Technique: Paired axial CT (left) and PSMA PET (right), 18F-PSMA tracer. acquired on Siemens Biograph mCT Flow 20. PET matrix 200×200, 4.1 mm in-plane voxel size.
Note: Any black rectangle over the head is a privacy mask, not anatomy.
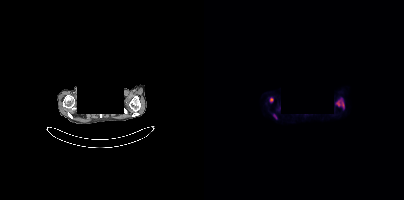
Findings: Coordinates are pixels of the whole 404×200 image, on the PET (right) panel. PSMA-avid tumor lesion bounding box (x1, y1, x2, y2): x1=335 y1=99 x2=344 y2=107. Small PSMA-avid foci (2 to 4 PET voxels across) near (center x, center y): (271, 99); (275, 116).